Two-panel axial: CT | PSMA PET, 18F-PSMA tracer. Acquired on Siemens Biograph mCT Flow 20. PET matrix 200×200, 4.1 mm in-plane voxel size.
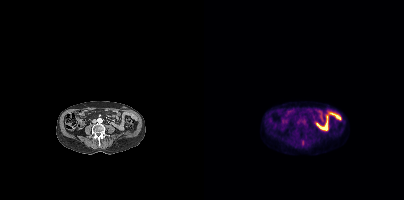
Coordinates are pixels of the whole 404×200 image, on the PET (right) panel. PSMA-avid tumor lesion bounding boxes:
| # | x0 | y0 | x1 | y1 |
|---|---|---|---|---|
| 1 | 302 | 140 | 304 | 145 |